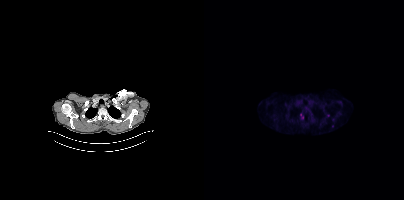
Coordinates are pixels of the whole 404×200 image, on the PET (right) panel. Small PSMA-avid foci (2 to 4 PET voxels across) near (center x, center y): (301, 115), (332, 125).